modality: PSMA PET/CT | tracer: 68Ga-PSMA | view: axial | PET matrix: 200×200
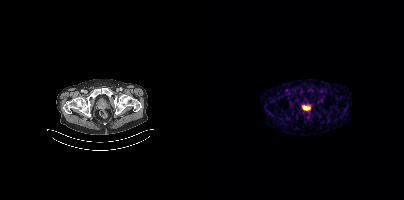
Coordinates are pixels of the whole 404×200 image, on the PET (right) panel. PSMA-avid tumor lesion bounding box (x0, y0)-(x1, y1): (303, 106)-(309, 109).